Technique: Paired axial CT (left) and PSMA PET (right), [68Ga]Ga-PSMA-11 tracer. PET matrix 200×200, 4.1 mm in-plane voxel size.
Note: Head region blanked for anonymization (face removed).
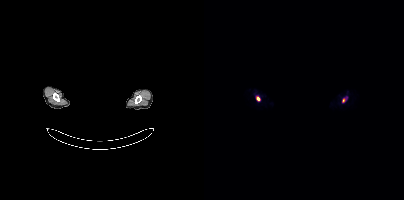
Findings: Coordinates are pixels of the whole 404×200 image, on the PET (right) panel. Small PSMA-avid foci (2 to 4 PET voxels across) near (center x, center y): (257, 98) / (343, 100).